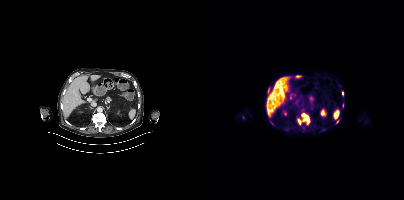
Coordinates are pixels of the whole 404×200 image, on the PET (right) panel. PSMA-avid tumor lesion bounding boxes:
| # | x0 | y0 | x1 | y1 |
|---|---|---|---|---|
| 1 | 302 | 113 | 309 | 123 |
| 2 | 297 | 119 | 301 | 123 |
| 3 | 342 | 92 | 344 | 96 |
| 4 | 267 | 87 | 270 | 92 |
| 5 | 342 | 103 | 343 | 107 |
Small PSMA-avid focus (2 to 4 PET voxels across) near (center x, center y): (337, 121).
Paired axial CT (left) and PSMA PET (right), 18F-PSMA tracer. Slice 186 of 401.